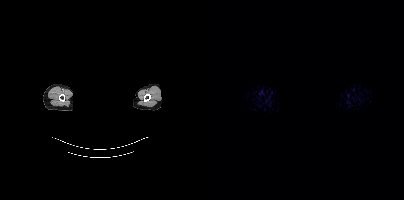
Paired axial CT (left) and PSMA PET (right), 68Ga tracer. The head region is masked for de-identification. This slice has no annotated PSMA-avid lesion.